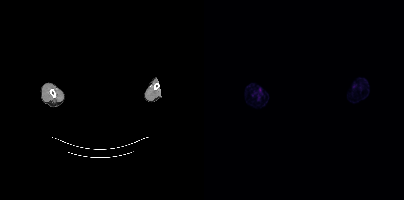
Technique: Paired axial CT (left) and PSMA PET (right), [18F]PSMA-1007 tracer. slice 432 of 448. PET matrix 200×200, 4.1 mm in-plane voxel size.
Note: The head region is masked for de-identification.
Findings: No PSMA-avid tumor lesions on this slice.